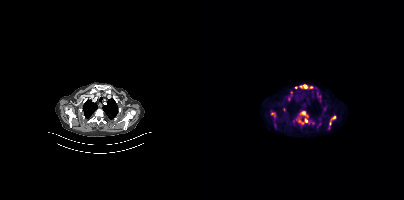
modality: PSMA PET/CT | tracer: 18F | view: axial | PET matrix: 200×200
Coordinates are pixels of the whole 404×200 image, on the PET (right) panel. (showing 9 of 12 foci) PSMA-avid tumor lesion bounding boxes (x1, y1, x2, y2): x1=296 y1=110 x2=315 y2=125; x1=300 y1=84 x2=312 y2=89; x1=273 y1=119 x2=277 y2=129; x1=271 y1=112 x2=275 y2=116; x1=331 y1=116 x2=335 y2=120. Small PSMA-avid foci (2 to 4 PET voxels across) near (center x, center y): (296, 87); (330, 123); (291, 92); (288, 99).